Technique: Paired axial CT (left) and PSMA PET (right), 18F-PSMA tracer. PET matrix 200×200, 4.1 mm in-plane voxel size.
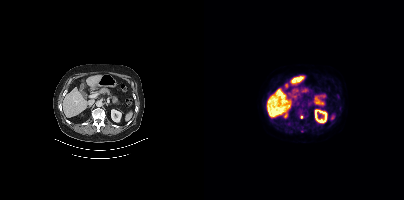
Findings: Coordinates are pixels of the whole 404×200 image, on the PET (right) panel. (showing 3 of 4 foci) PSMA-avid tumor lesion bounding boxes (x0, y0)-(x1, y1): (296, 109)-(306, 118) / (288, 121)-(292, 126). Small PSMA-avid focus (2 to 4 PET voxels across) near (center x, center y): (338, 96).